modality: PSMA PET/CT | tracer: 18F-PSMA | view: axial | PET matrix: 168×168
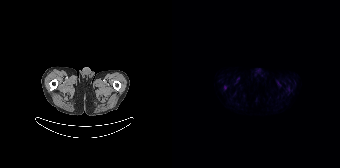
Coordinates are pixels of the whole 340×168 image, on the PET (right) panel. Small PSMA-avid focus (2 to 4 PET voxels across) near (center x, center y): (224, 87).